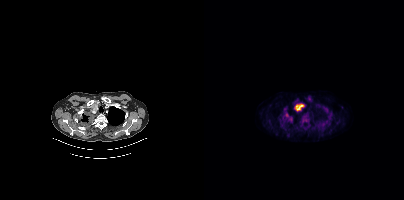
Technique: Two-panel axial: CT | PSMA PET, [18F]PSMA-1007 tracer. acquired on Siemens Biograph mCT Flow 20. slice 354 of 452.
Findings: Coordinates are pixels of the whole 404×200 image, on the PET (right) panel. (showing 3 of 4 foci) PSMA-avid tumor lesion bounding boxes (x1, y1, x2, y2): x1=283 y1=108 x2=292 y2=121 | x1=295 y1=104 x2=303 y2=110 | x1=302 y1=114 x2=307 y2=119.